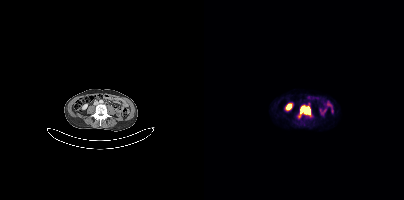
Coordinates are pixels of the whole 404×200 image, on the PET (right) panel. PSMA-avid tumor lesion bounding boxes (partial; 1 more focus not listed):
| # | x0 | y0 | x1 | y1 |
|---|---|---|---|---|
| 1 | 300 | 103 | 310 | 115 |
Left: CT. Right: PSMA PET, same axial level, 68Ga tracer. Acquired on Siemens Biograph mCT Flow 20. Slice 132 of 393. PET matrix 200×200, 4.1 mm in-plane voxel size.